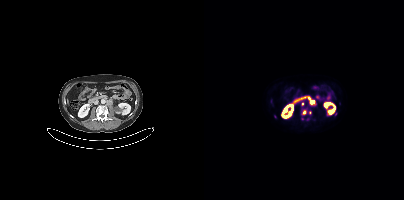
Coordinates are pixels of the whole 404×200 image, on the PET (right) panel. (showing 3 of 5 foci) PSMA-avid tumor lesion bounding box (x1, y1, x2, y2): x1=310 y1=101 x2=314 y2=104. Small PSMA-avid foci (2 to 4 PET voxels across) near (center x, center y): (304, 112) / (302, 104).